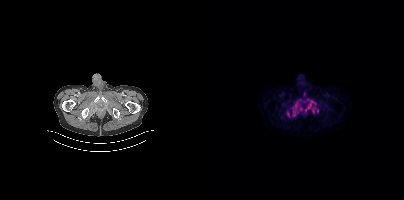
Paired axial CT (left) and PSMA PET (right), [18F]PSMA-1007 tracer. Coordinates are pixels of the whole 404×200 image, on the PET (right) panel. (showing 5 of 7 foci) PSMA-avid tumor lesion bounding boxes (x1, y1, x2, y2): x1=305 y1=99 x2=316 y2=113 / x1=292 y1=102 x2=298 y2=115. Small PSMA-avid foci (2 to 4 PET voxels across) near (center x, center y): (300, 108) / (287, 113) / (317, 110).